Paired axial CT (left) and PSMA PET (right), 68Ga tracer. Acquired on Siemens Biograph mCT Flow 20. PET matrix 200×200, 4.1 mm in-plane voxel size.
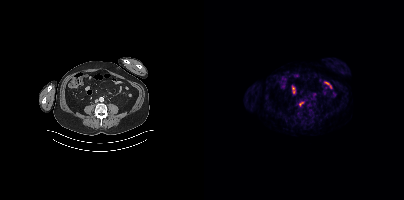
Coordinates are pixels of the whole 404×200 image, on the PET (right) panel. Small PSMA-avid focus (2 to 4 PET voxels across) near (center x, center y): (299, 103).